- Left: CT. Right: PSMA PET, same axial level, 18F tracer
- acquired on Siemens Biograph mCT Flow 20
- PET matrix 200×200, 4.1 mm in-plane voxel size
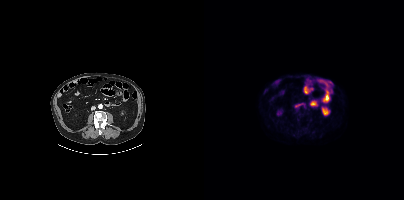
Findings: No PSMA-avid tumor lesions on this slice.